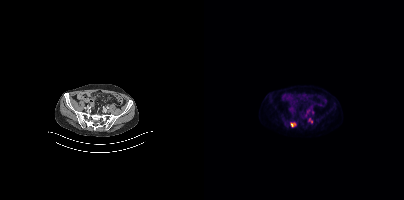
{"modality":"PSMA PET/CT","view":"axial","tracer":"[18F]PSMA-1007","image_size":[404,200],"boxes_on":"pet_panel","coord_format":"x0,y0,x1,y1","lesion_bboxes":[[290,122,295,126],[309,118,312,122]]}